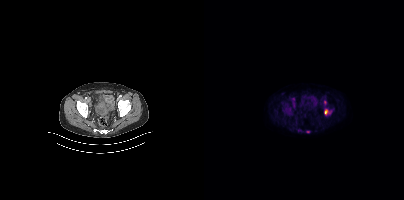
{"modality":"PSMA PET/CT","view":"axial","tracer":"18F","image_size":[404,200],"boxes_on":"pet_panel","coord_format":"x0,y0,x1,y1","partial":true,"lesion_bboxes":[[324,109,328,114]],"small_foci_centers":[[308,131]]}